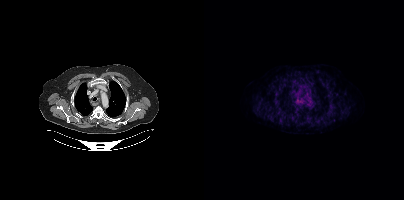
No tumor lesions annotated on this slice.
modality: PSMA PET/CT | tracer: [18F]PSMA-1007 | view: axial | PET matrix: 200×200